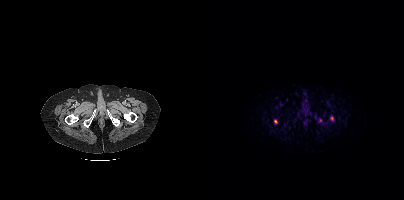
Coordinates are pixels of the whole 404×200 image, on the PET (right) panel. Small PSMA-avid focus (2 to 4 PET voxels across) near (center x, center y): (275, 121).